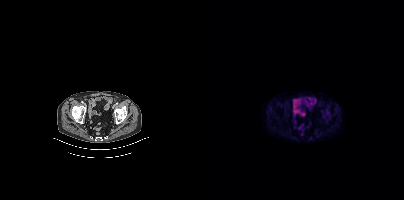
- Two-panel axial: CT | PSMA PET, 18F tracer
- slice position z = -1540 mm
- PET matrix 200×200, 4.1 mm in-plane voxel size
Findings: No PSMA-avid tumor lesions on this slice.